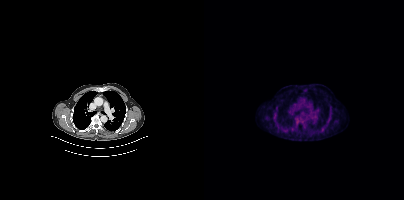
modality: PSMA PET/CT | tracer: 18F | view: axial | PET matrix: 200×200
This slice has no annotated PSMA-avid lesion.